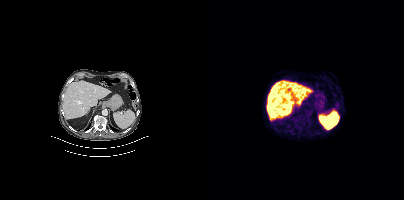
Two-panel axial: CT | PSMA PET, 18F-PSMA tracer. PET matrix 200×200, 4.1 mm in-plane voxel size. No PSMA-avid tumor lesions on this slice.